- Paired axial CT (left) and PSMA PET (right), [68Ga]Ga-PSMA-11 tracer
- acquired on Siemens Biograph mCT Flow 20
- slice position z = -973 mm
- PET matrix 200×200, 4.1 mm in-plane voxel size
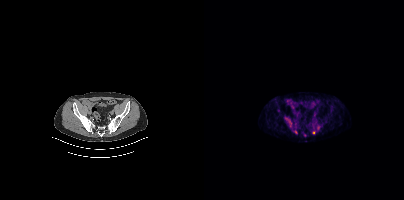
Findings: Coordinates are pixels of the whole 404×200 image, on the PET (right) panel. (showing 1 of 2 foci) Small PSMA-avid focus (2 to 4 PET voxels across) near (center x, center y): (313, 132).